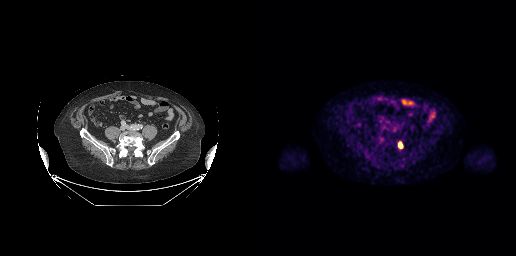
{"modality":"PSMA PET/CT","view":"axial","tracer":"[18F]PSMA-1007","image_size":[516,256],"boxes_on":"pet_panel","coord_format":"x0,y0,x1,y1","lesion_bboxes":[[397,141,403,149]]}